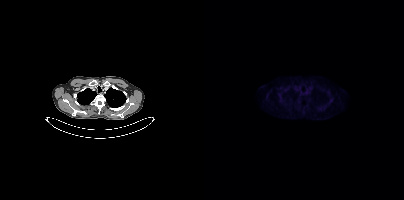
Paired axial CT (left) and PSMA PET (right), 18F-PSMA tracer. PET matrix 200×200, 4.1 mm in-plane voxel size. This slice has no annotated PSMA-avid lesion.